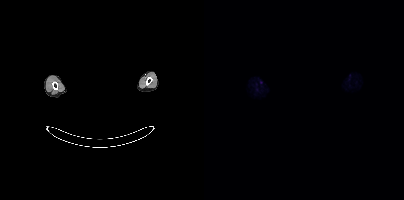
- Left: CT. Right: PSMA PET, same axial level, 18F tracer
- slice position z = -826 mm
- the face region was removed for patient privacy by blanking a rectangle over the head
Findings: No tumor lesions annotated on this slice.